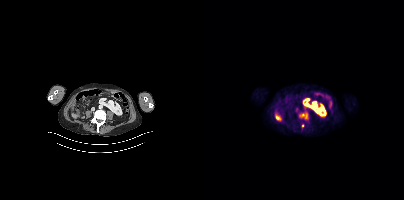
Left: CT. Right: PSMA PET, same axial level, 18F tracer. Acquired on Siemens Biograph mCT Flow 20. PET matrix 200×200, 4.1 mm in-plane voxel size. Coordinates are pixels of the whole 404×200 image, on the PET (right) panel. PSMA-avid tumor lesion bounding box (x0,y0,x1,y1): [299,113,307,118]. Small PSMA-avid focus (2 to 4 PET voxels across) near (center x, center y): (302, 125).